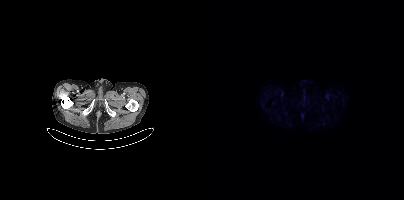
Technique: Paired axial CT (left) and PSMA PET (right), 18F-PSMA tracer. acquired on Siemens Biograph mCT Flow 20. PET matrix 200×200, 4.1 mm in-plane voxel size.
Findings: Negative for PSMA-avid disease on this slice.